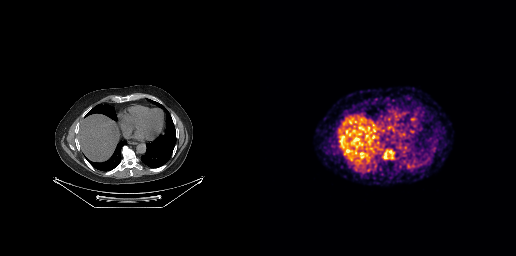
No PSMA-avid tumor lesions on this slice.